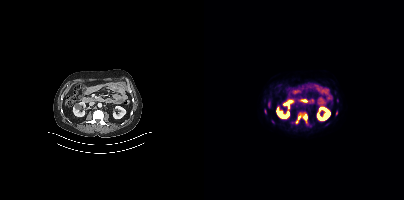
Coordinates are pixels of the whole 404×200 image, on the PET (right) panel. PSMA-avid tumor lesion bounding boxes (partial; 1 more focus not listed):
| # | x0 | y0 | x1 | y1 |
|---|---|---|---|---|
| 1 | 303 | 114 | 307 | 120 |
| 2 | 296 | 115 | 301 | 123 |
Left: CT. Right: PSMA PET, same axial level, [18F]PSMA-1007 tracer.